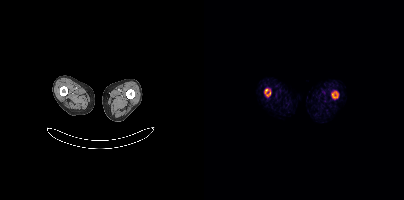
Paired axial CT (left) and PSMA PET (right), 18F tracer. Acquired on Siemens Biograph mCT Flow 20. Slice 8 of 401. PET matrix 200×200, 4.1 mm in-plane voxel size. Coordinates are pixels of the whole 404×200 image, on the PET (right) panel. PSMA-avid tumor lesion bounding boxes (x0, y0)-(x1, y1): (332, 91)-(338, 98) / (264, 88)-(270, 96).